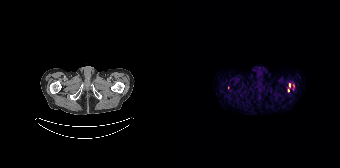
Technique: Paired axial CT (left) and PSMA PET (right), 68Ga-PSMA tracer. acquired on Siemens Biograph 64-4R TruePoint. slice position z = -989 mm.
Findings: Coordinates are pixels of the whole 340×168 image, on the PET (right) panel. (showing 1 of 2 foci) Small PSMA-avid focus (2 to 4 PET voxels across) near (center x, center y): (289, 84).